Technique: Left: CT. Right: PSMA PET, same axial level, 18F-PSMA tracer.
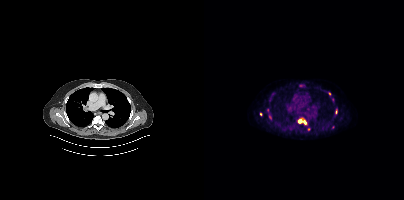
Findings: Coordinates are pixels of the whole 404×200 image, on the PET (right) panel. (showing 3 of 5 foci) PSMA-avid tumor lesion bounding box (x0, y0)-(x1, y1): (298, 118)-(306, 124). Small PSMA-avid foci (2 to 4 PET voxels across) near (center x, center y): (260, 114) | (329, 93).